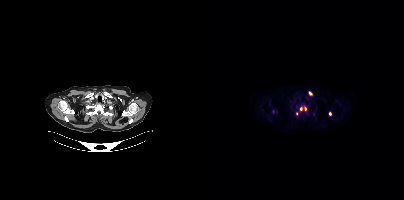
Coordinates are pixels of the whole 404×200 image, on the PET (right) panel. (showing 5 of 6 foci) PSMA-avid tumor lesion bounding box (x0, y0)-(x1, y1): (308, 91)-(312, 95). Small PSMA-avid foci (2 to 4 PET voxels across) near (center x, center y): (301, 108) | (330, 113) | (305, 108) | (296, 113).